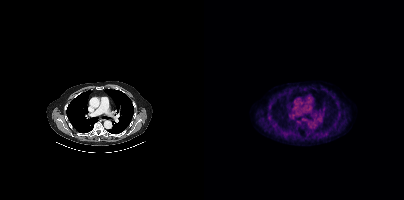
{"modality":"PSMA PET/CT","view":"axial","tracer":"18F","image_size":[404,200],"boxes_on":"pet_panel","coord_format":"x0,y0,x1,y1","psma_avid_lesions":false}